Two-panel axial: CT | PSMA PET, [68Ga]Ga-PSMA-11 tracer.
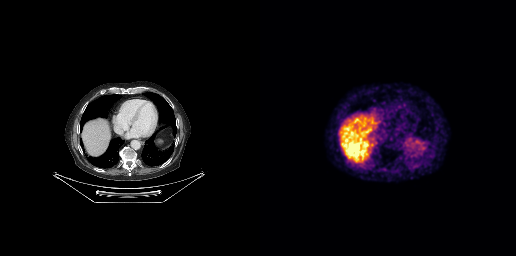
This slice has no annotated PSMA-avid lesion.